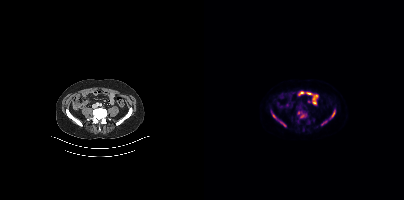
Coordinates are pixels of the whole 404×200 image, on the PET (right) panel. (showing 5 of 6 foci) PSMA-avid tumor lesion bounding boxes (x0,y0,x1,y1): [297,111,307,117]; [272,113,286,126]; [329,110,335,119]. Small PSMA-avid foci (2 to 4 PET voxels across) near (center x, center y): (326, 121); (321, 124).